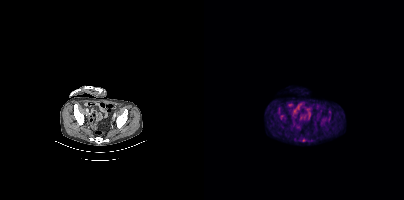
{"modality":"PSMA PET/CT","view":"axial","tracer":"[18F]PSMA-1007","image_size":[404,200],"boxes_on":"pet_panel","coord_format":"x0,y0,x1,y1","partial":true,"lesion_bboxes":[],"small_foci_centers":[[303,139],[294,138]]}